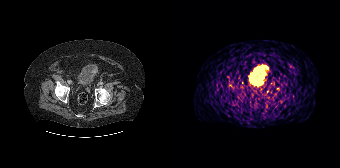
Left: CT. Right: PSMA PET, same axial level, 68Ga-PSMA tracer. Slice 55 of 195. PET matrix 168×168, 4.1 mm in-plane voxel size. Coordinates are pixels of the whole 340×168 image, on the PET (right) panel. (showing 1 of 2 foci) Small PSMA-avid focus (2 to 4 PET voxels across) near (center x, center y): (257, 86).